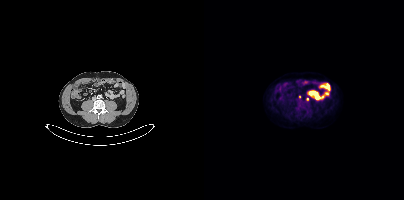
{"modality":"PSMA PET/CT","view":"axial","tracer":"18F-PSMA","image_size":[404,200],"boxes_on":"pet_panel","coord_format":"x0,y0,x1,y1","lesion_bboxes":[],"small_foci_centers":[[307,99],[299,96]]}